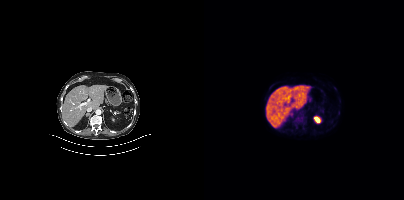
Findings: This slice has no annotated PSMA-avid lesion.
Technique: Two-panel axial: CT | PSMA PET, [18F]PSMA-1007 tracer. acquired on Siemens Biograph mCT Flow 20. slice 231 of 423. PET matrix 200×200, 4.1 mm in-plane voxel size.